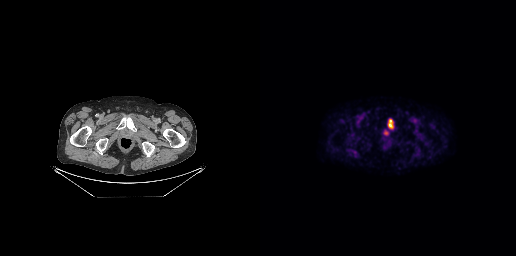
Technique: Two-panel axial: CT | PSMA PET, 18F tracer. PET matrix 256×256, 2.7 mm in-plane voxel size.
Findings: Coordinates are pixels of the whole 516×256 image, on the PET (right) panel. PSMA-avid tumor lesion bounding box (x1, y1, x2, y2): x1=388 y1=120 x2=392 y2=128.